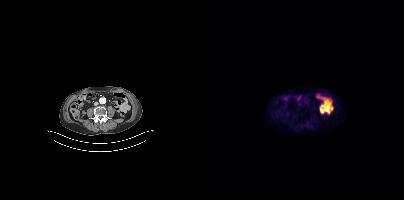
No tumor lesions annotated on this slice. Paired axial CT (left) and PSMA PET (right), [18F]PSMA-1007 tracer. Acquired on Siemens Biograph mCT Flow 20. PET matrix 200×200, 4.1 mm in-plane voxel size.